- Paired axial CT (left) and PSMA PET (right), 18F tracer
- slice position z = -915 mm
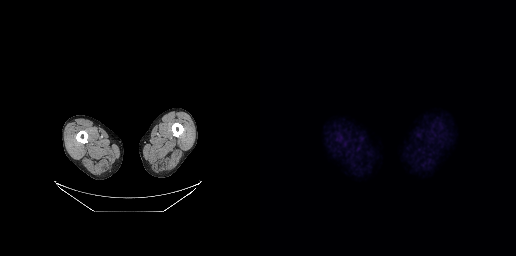
Findings: This slice has no annotated PSMA-avid lesion.